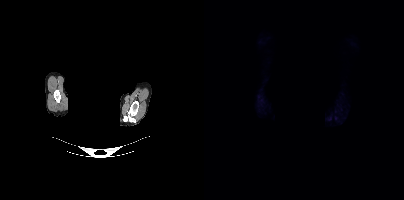
The face region was removed for patient privacy by blanking a rectangle over the head.
This slice has no annotated PSMA-avid lesion.